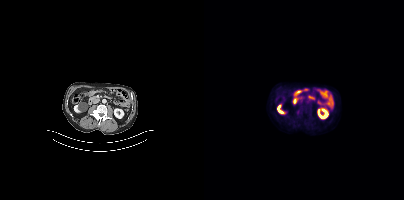
Coordinates are pixels of the whole 404×200 image, on the PET (right) panel. Small PSMA-avid focus (2 to 4 PET voxels across) near (center x, center y): (297, 111).